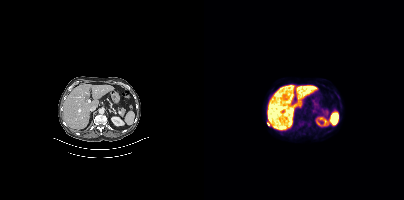
Coordinates are pixels of the whole 404×200 image, on the PET (right) panel. Small PSMA-avid foci (2 to 4 PET voxels across) near (center x, center y): (268, 124); (302, 123).
modality: PSMA PET/CT | tracer: [18F]PSMA-1007 | view: axial